Technique: Paired axial CT (left) and PSMA PET (right), 18F tracer. acquired on Siemens Biograph mCT Flow 20.
Note: De-identified by setting a box covering the face to black before release.
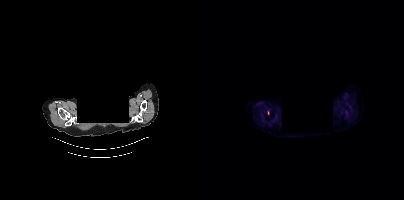
Findings: Coordinates are pixels of the whole 404×200 image, on the PET (right) panel. Small PSMA-avid focus (2 to 4 PET voxels across) near (center x, center y): (268, 112).